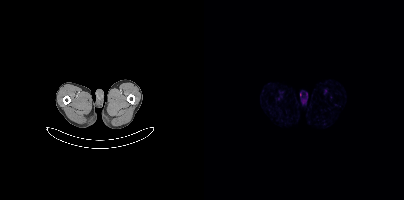
Negative for PSMA-avid disease on this slice.